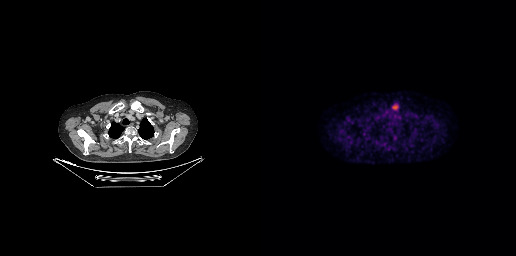
{"modality":"PSMA PET/CT","view":"axial","tracer":"[18F]PSMA-1007","image_size":[516,256],"boxes_on":"pet_panel","coord_format":"x0,y0,x1,y1","lesion_bboxes":[[392,104,398,109]]}